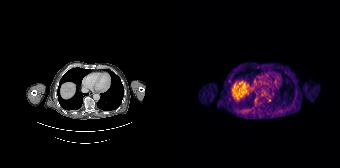
{"image_size":[340,168],"boxes_on":"pet_panel","coord_format":"x0,y0,x1,y1","lesion_bboxes":[],"small_foci_centers":[[269,100]],"modality":"PSMA PET/CT","view":"axial","tracer":"[68Ga]Ga-PSMA-11"}